Privacy masking over the head, with the pixels inside a rectangle set to black. Two-panel axial: CT | PSMA PET, 18F tracer. Slice 356 of 387.
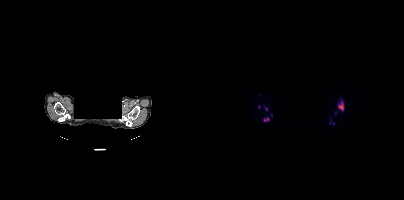
Coordinates are pixels of the whole 404×200 image, on the PET (right) panel. (showing 4 of 6 foci) PSMA-avid tumor lesion bounding boxes (x1, y1, x2, y2): x1=337 y1=100 x2=344 y2=111 / x1=263 y1=117 x2=269 y2=121. Small PSMA-avid foci (2 to 4 PET voxels across) near (center x, center y): (266, 109) / (335, 113).